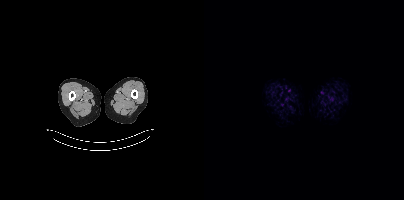
{"modality":"PSMA PET/CT","view":"axial","tracer":"18F","image_size":[404,200],"boxes_on":"pet_panel","coord_format":"x0,y0,x1,y1","psma_avid_lesions":false}